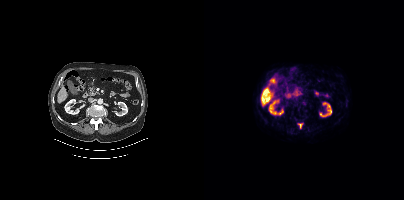
Two-panel axial: CT | PSMA PET, 18F tracer. Acquired on Siemens Biograph mCT Flow 20. PET matrix 200×200, 4.1 mm in-plane voxel size. Coordinates are pixels of the whole 404×200 image, on the PET (right) panel. PSMA-avid tumor lesion bounding box (x0,y0,x1,y1): [298,123,302,128].